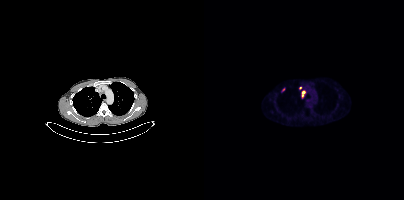
Technique: Two-panel axial: CT | PSMA PET, [18F]PSMA-1007 tracer.
Findings: Coordinates are pixels of the whole 404×200 image, on the PET (right) panel. (showing 3 of 4 foci) Small PSMA-avid foci (2 to 4 PET voxels across) near (center x, center y): (303, 92) | (283, 89) | (302, 95).